Left: CT. Right: PSMA PET, same axial level, [18F]PSMA-1007 tracer. Acquired on Siemens Biograph mCT Flow 20. Any black rectangle over the head is a privacy mask, not anatomy.
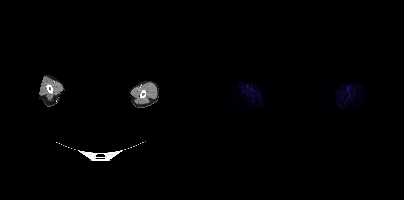
No PSMA-avid tumor lesions on this slice.